Technique: Two-panel axial: CT | PSMA PET, 18F tracer. acquired on Siemens Biograph mCT Flow 20.
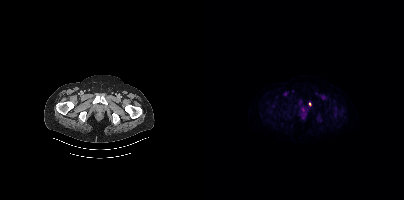
Findings: Coordinates are pixels of the whole 404×200 image, on the PET (right) panel. PSMA-avid tumor lesion bounding boxes (x0,y0,x1,y1): [301,107,306,112]; [333,112,337,116]; [317,116,321,120]; [309,102,311,106]. Small PSMA-avid foci (2 to 4 PET voxels across) near (center x, center y): (273, 105); (299, 101).